- the face region was removed for patient privacy by blanking a rectangle over the head
- Two-panel axial: CT | PSMA PET, 18F-PSMA tracer
- PET matrix 200×200, 4.1 mm in-plane voxel size
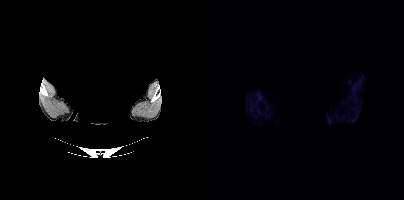
Findings: No tumor lesions annotated on this slice.